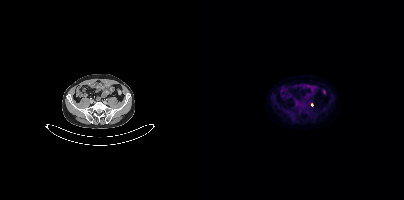
Coordinates are pixels of the whole 404×200 image, on the PET (right) panel. Small PSMA-avid focus (2 to 4 PET voxels across) near (center x, center y): (312, 104).